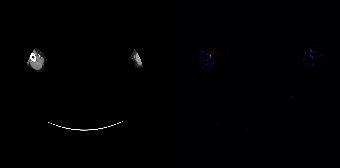
No tumor lesions annotated on this slice. Two-panel axial: CT | PSMA PET, 18F-PSMA tracer. The head region is masked for de-identification.